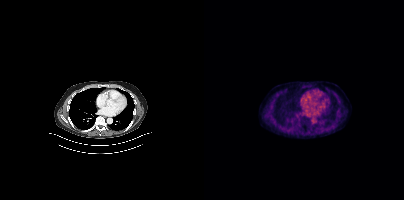
- Two-panel axial: CT | PSMA PET, 18F-PSMA tracer
- slice 265 of 409
- PET matrix 200×200, 4.1 mm in-plane voxel size
Findings: This slice has no annotated PSMA-avid lesion.